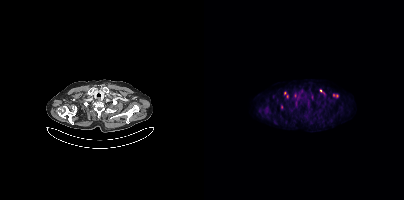
Coordinates are pixels of the whole 404×200 image, on the PET (right) panel. (showing 4 of 8 foci) Small PSMA-avid foci (2 to 4 PET voxels across) near (center x, center y): (285, 93); (287, 96); (320, 90); (297, 99).